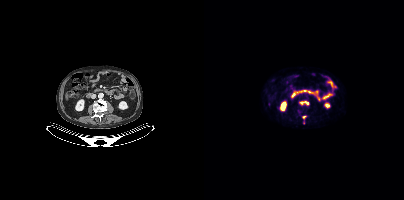
- Paired axial CT (left) and PSMA PET (right), 18F tracer
- acquired on Siemens Biograph mCT Flow 20
- PET matrix 200×200, 4.1 mm in-plane voxel size
Findings: Coordinates are pixels of the whole 404×200 image, on the PET (right) panel. PSMA-avid tumor lesion bounding box (x0,y0,x1,y1): [302,116,306,118]. Small PSMA-avid foci (2 to 4 PET voxels across) near (center x, center y): (306, 103) (301, 102).